Two-panel axial: CT | PSMA PET, 18F tracer. Slice position z = -1186 mm. PET matrix 200×200, 4.1 mm in-plane voxel size.
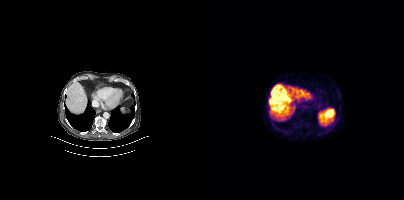
No tumor lesions annotated on this slice.